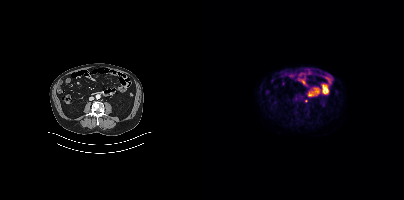
- Paired axial CT (left) and PSMA PET (right), 18F tracer
- acquired on Siemens Biograph mCT Flow 20
- PET matrix 200×200, 4.1 mm in-plane voxel size
Findings: Coordinates are pixels of the whole 404×200 image, on the PET (right) panel. Small PSMA-avid focus (2 to 4 PET voxels across) near (center x, center y): (306, 100).